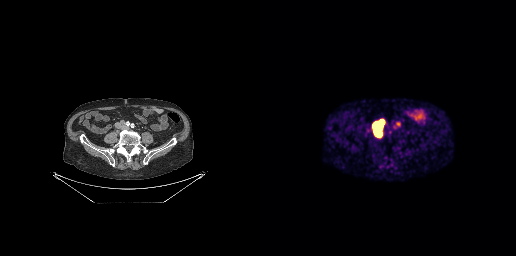
Coordinates are pixels of the whole 516×256 image, on the PET (right) panel. PSMA-avid tumor lesion bounding boxes:
| # | x0 | y0 | x1 | y1 |
|---|---|---|---|---|
| 1 | 374 | 121 | 383 | 135 |
Small PSMA-avid focus (2 to 4 PET voxels across) near (center x, center y): (398, 124).
Paired axial CT (left) and PSMA PET (right), 68Ga tracer. Slice position z = -674 mm. PET matrix 256×256, 2.7 mm in-plane voxel size.